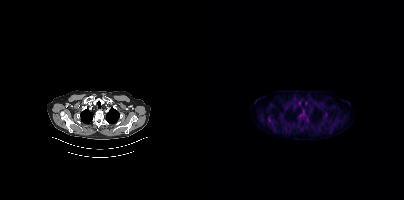
{"image_size":[404,200],"boxes_on":"pet_panel","coord_format":"x0,y0,x1,y1","lesion_bboxes":[[268,117,271,122]],"modality":"PSMA PET/CT","view":"axial","tracer":"18F-PSMA"}